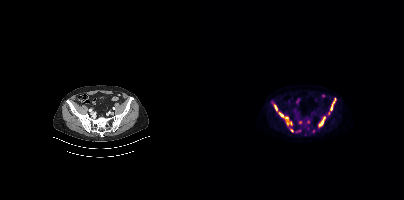
Coordinates are pixels of the whole 404×200 image, on the PET (right) panel. PSMA-avid tumor lesion bounding boxes:
| # | x0 | y0 | x1 | y1 |
|---|---|---|---|---|
| 1 | 279 | 112 | 292 | 124 |
| 2 | 328 | 99 | 335 | 115 |
| 3 | 319 | 116 | 325 | 126 |
| 4 | 273 | 104 | 277 | 110 |
Small PSMA-avid foci (2 to 4 PET voxels across) near (center x, center y): (313, 130); (300, 122); (298, 130); (308, 121); (290, 127); (292, 130).
Left: CT. Right: PSMA PET, same axial level, 18F tracer. Acquired on Siemens Biograph mCT Flow 20.